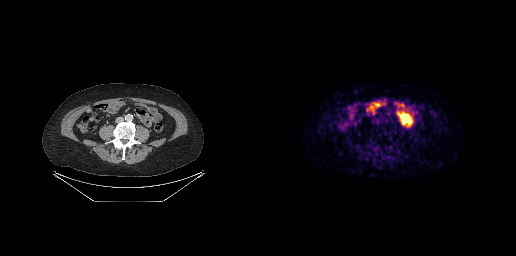
{"image_size":[516,256],"boxes_on":"pet_panel","coord_format":"x0,y0,x1,y1","psma_avid_lesions":false,"modality":"PSMA PET/CT","view":"axial","tracer":"68Ga-PSMA"}